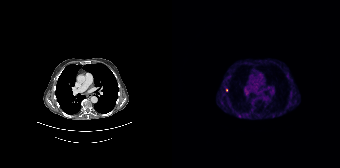
Findings: Coordinates are pixels of the whole 340×168 image, on the PET (right) panel. Small PSMA-avid foci (2 to 4 PET voxels across) near (center x, center y): (239, 115) | (226, 90).
- Left: CT. Right: PSMA PET, same axial level, 68Ga tracer
- slice 134 of 195